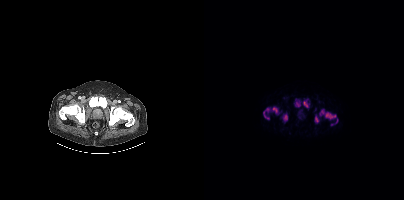
{"modality":"PSMA PET/CT","view":"axial","tracer":"[18F]PSMA-1007","image_size":[404,200],"boxes_on":"pet_panel","coord_format":"x0,y0,x1,y1","lesion_bboxes":[[319,109,338,123],[294,98,309,107],[263,107,277,119],[283,114,287,120],[315,115,319,122]],"small_foci_centers":[[332,124]]}